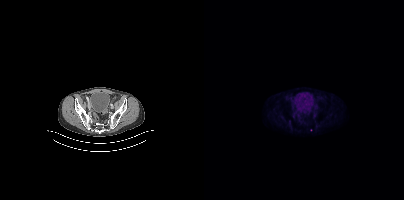
Technique: Paired axial CT (left) and PSMA PET (right), 18F tracer. slice position z = 10 mm. PET matrix 200×200, 4.1 mm in-plane voxel size.
Findings: Only PSMA-avid lesion pieces thinner than 2 PET voxels on this slice (not listed).